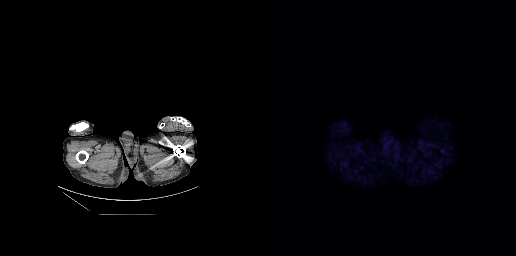
Findings: No tumor lesions annotated on this slice.
Technique: Paired axial CT (left) and PSMA PET (right), 18F-PSMA tracer. PET matrix 256×256, 2.7 mm in-plane voxel size.